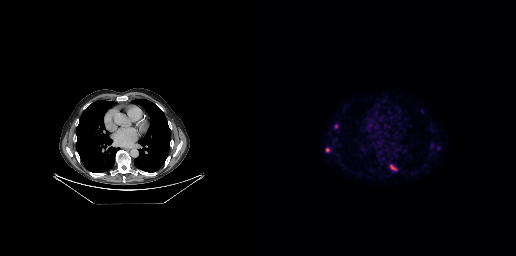
Technique: Paired axial CT (left) and PSMA PET (right), 18F tracer. slice 183 of 263. PET matrix 256×256, 2.7 mm in-plane voxel size.
Findings: Coordinates are pixels of the whole 516×256 image, on the PET (right) panel. PSMA-avid tumor lesion bounding boxes (x0,y0,x1,y1): [390,165,396,170] [334,124,338,128] [326,148,329,152].